Paired axial CT (left) and PSMA PET (right), 18F tracer. PET matrix 200×200, 4.1 mm in-plane voxel size. A rectangular block over the head has been blanked out for de-identification.
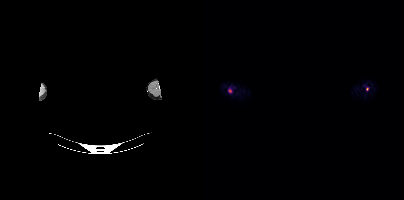
Coordinates are pixels of the whole 404×200 image, on the PET (right) panel. Small PSMA-avid foci (2 to 4 PET voxels across) near (center x, center y): (229, 90); (367, 89).